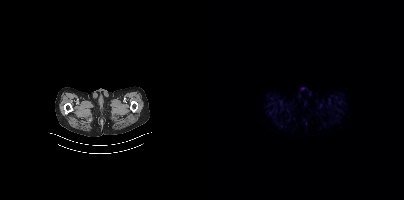
modality: PSMA PET/CT | tracer: 18F-PSMA | view: axial | PET matrix: 200×200
This slice has no annotated PSMA-avid lesion.